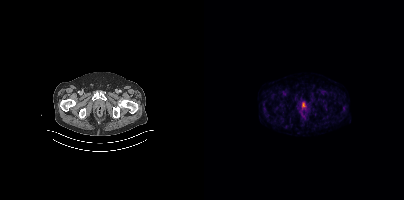
- Paired axial CT (left) and PSMA PET (right), [68Ga]Ga-PSMA-11 tracer
- acquired on Siemens Biograph mCT Flow 20
- slice 65 of 429
Findings: No PSMA-avid tumor lesions on this slice.